Technique: Paired axial CT (left) and PSMA PET (right), 18F-PSMA tracer. PET matrix 200×200, 4.1 mm in-plane voxel size.
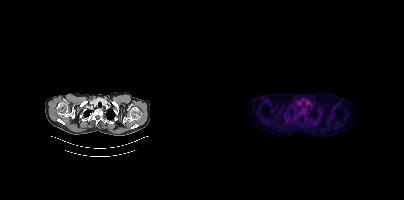
Findings: This slice has no annotated PSMA-avid lesion.